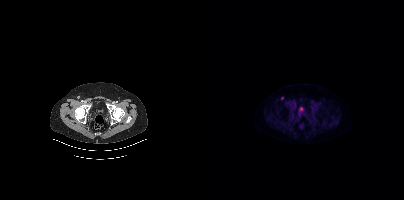
Findings: Coordinates are pixels of the whole 404×200 image, on the PET (right) panel. Small PSMA-avid focus (2 to 4 PET voxels across) near (center x, center y): (282, 98).
Technique: Two-panel axial: CT | PSMA PET, 18F-PSMA tracer. PET matrix 200×200, 4.1 mm in-plane voxel size.